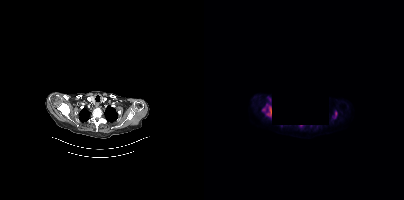
Coordinates are pixels of the whole 404×200 image, on the PET (right) panel. PSMA-avid tumor lesion bounding boxes (x1, y1, x2, y2): x1=262 y1=104 x2=271 y2=118 / x1=335 y1=112 x2=336 y2=117. Two-panel axial: CT | PSMA PET, [18F]PSMA-1007 tracer. PET matrix 200×200, 4.1 mm in-plane voxel size. A rectangular privacy mask was applied before release.